Paired axial CT (left) and PSMA PET (right), [18F]PSMA-1007 tracer. PET matrix 256×256, 2.7 mm in-plane voxel size.
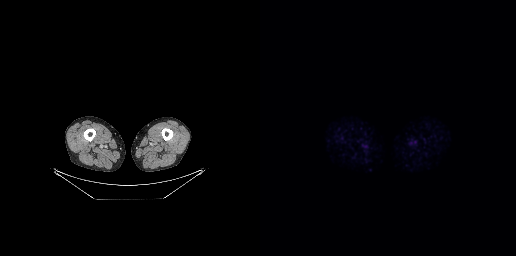
This slice has no annotated PSMA-avid lesion.